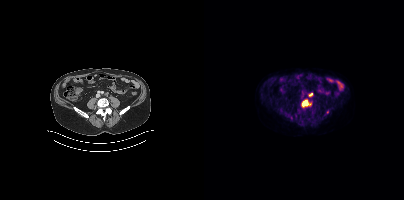
Left: CT. Right: PSMA PET, same axial level, 18F tracer. Slice 143 of 411.
Coordinates are pixels of the whole 404×200 image, on the PET (right) panel. PSMA-avid tumor lesion bounding boxes (partial; 1 more focus not listed):
| # | x0 | y0 | x1 | y1 |
|---|---|---|---|---|
| 1 | 301 | 100 | 311 | 107 |
Small PSMA-avid foci (2 to 4 PET voxels across) near (center x, center y): (327, 112); (291, 117).